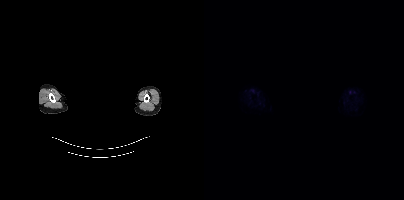
- Two-panel axial: CT | PSMA PET, 18F-PSMA tracer
- slice position z = -841 mm
- an anonymization step blacked out a rectangle over the head in this scan
Findings: No PSMA-avid tumor lesions on this slice.